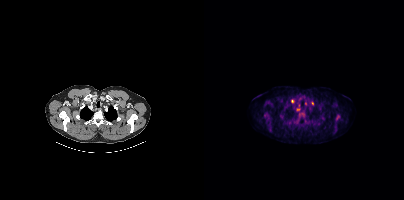
{"modality":"PSMA PET/CT","view":"axial","tracer":"[18F]PSMA-1007","image_size":[404,200],"boxes_on":"pet_panel","coord_format":"x0,y0,x1,y1","lesion_bboxes":[[311,101,313,105]],"small_foci_centers":[[299,105],[292,101],[298,109],[305,103]]}